Paired axial CT (left) and PSMA PET (right), [18F]PSMA-1007 tracer. Acquired on Siemens Biograph mCT Flow 20. PET matrix 200×200, 4.1 mm in-plane voxel size.
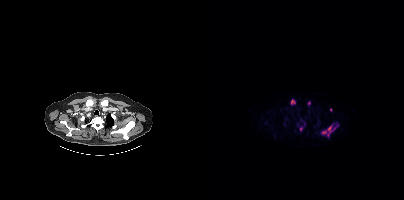
Coordinates are pixels of the whole 404×200 image, on the PET (right) panel. PSMA-avid tumor lesion bounding boxes (x0,y0,x1,y1): [322,124,338,135]; [291,99,295,104]. Small PSMA-avid foci (2 to 4 PET voxels across) near (center x, center y): (309, 102); (301, 128); (330, 109).